Two-panel axial: CT | PSMA PET, 18F tracer. PET matrix 200×200, 4.1 mm in-plane voxel size.
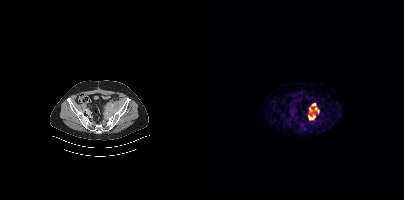
Coordinates are pixels of the whole 404×200 image, on the PET (right) panel. PSMA-avid tumor lesion bounding box (x0, y0)-(x1, y1): (308, 103)-(319, 120).